Paired axial CT (left) and PSMA PET (right), [18F]PSMA-1007 tracer. Acquired on GE Discovery 690. Slice position z = -694 mm.
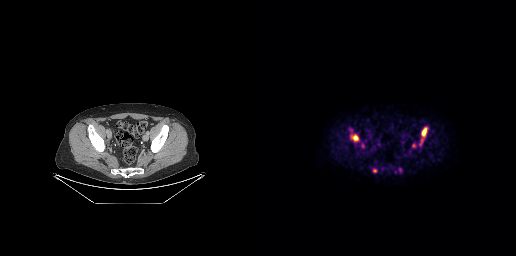
Coordinates are pixels of the whole 516×256 image, on the PET (right) panel. PSMA-avid tumor lesion bounding boxes (x0,y0,x1,y1): [420,127,428,145] [350,133,359,142]. Small PSMA-avid foci (2 to 4 PET voxels across) near (center x, center y): (413, 145) (374, 170) (363, 145) (351, 130).